Two-panel axial: CT | PSMA PET, 18F-PSMA tracer. PET matrix 200×200, 4.1 mm in-plane voxel size.
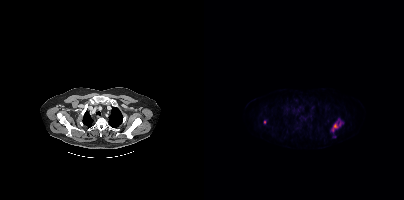
Coordinates are pixels of the whole 404×200 image, on the PET (right) panel. PSMA-avid tumor lesion bounding box (x0,y0,x1,y1): [333,118,343,130]. Small PSMA-avid foci (2 to 4 PET voxels across) near (center x, center y): (334, 136) (264, 122).